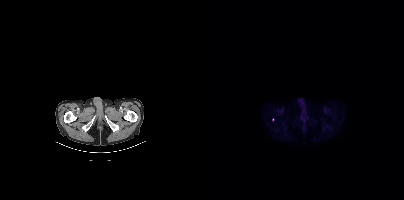
Technique: Paired axial CT (left) and PSMA PET (right), 18F-PSMA tracer. slice 41 of 435.
Findings: Only PSMA-avid lesion pieces thinner than 2 PET voxels on this slice (not listed).